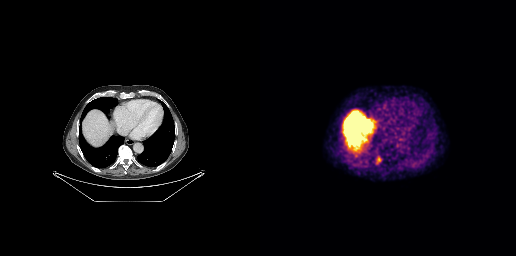
Findings: Coordinates are pixels of the whole 516×256 image, on the PET (right) panel. PSMA-avid tumor lesion bounding box (x0,y0,x1,y1): [377,157,380,162].
- Paired axial CT (left) and PSMA PET (right), 68Ga-PSMA tracer
- acquired on GE Discovery 690
- slice position z = -478 mm
- PET matrix 256×256, 2.7 mm in-plane voxel size